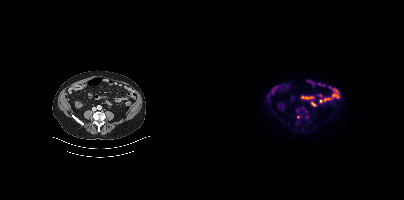
Technique: Two-panel axial: CT | PSMA PET, [18F]PSMA-1007 tracer. acquired on Siemens Biograph mCT Flow 20.
Findings: Only PSMA-avid lesion pieces thinner than 2 PET voxels on this slice (not listed).